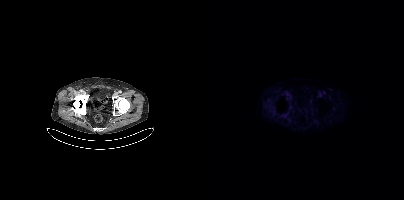
Technique: Left: CT. Right: PSMA PET, same axial level, 18F tracer. acquired on Siemens Biograph mCT Flow 20. PET matrix 200×200, 4.1 mm in-plane voxel size.
Findings: No PSMA-avid tumor lesions on this slice.